modality: PSMA PET/CT | tracer: 18F-PSMA | view: axial
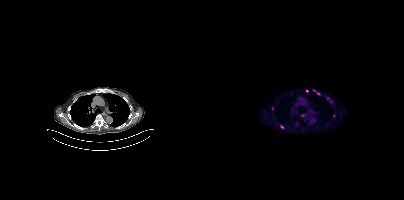
Coordinates are pixels of the whole 404×200 image, on the PET (right) panel. PSMA-avid tumor lesion bounding boxes (x0,y0,x1,y1): [313,89,320,95], [280,125,284,128]. Small PSMA-avid foci (2 to 4 PET voxels across) near (center x, center y): (307, 91), (291, 93), (327, 98), (272, 108), (330, 101), (302, 115), (333, 115).